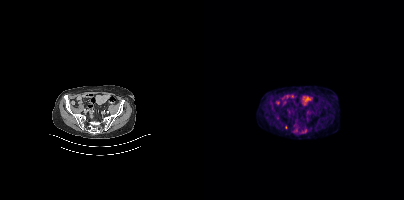
Left: CT. Right: PSMA PET, same axial level, 18F-PSMA tracer. Coordinates are pixels of the whole 404×200 image, on the PET (right) panel. Small PSMA-avid focus (2 to 4 PET voxels across) near (center x, center y): (286, 127).